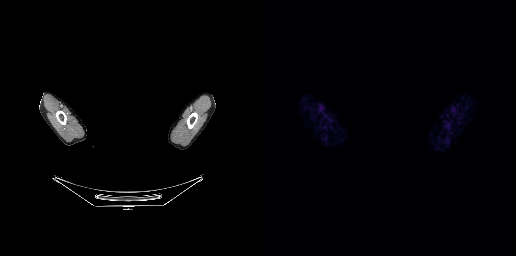
A rectangle over the head was blacked out to remove identifiable facial features. Left: CT. Right: PSMA PET, same axial level, [68Ga]Ga-PSMA-11 tracer. Acquired on GE Discovery 690. Slice 173 of 189. No tumor lesions annotated on this slice.